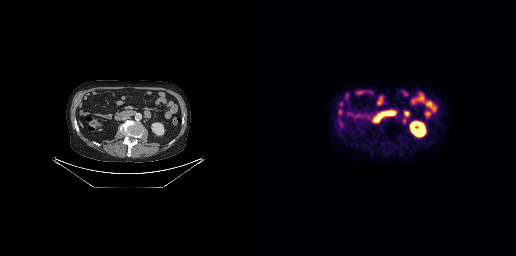
modality: PSMA PET/CT | tracer: 18F | view: axial | PET matrix: 256×256
Coordinates are pixels of the whole 516×256 image, on the PET (right) panel. PSMA-avid tumor lesion bounding box (x1, y1, x2, y2): x1=403 y1=118 x2=406 y2=123.